Any black rectangle over the head is a privacy mask, not anatomy. Left: CT. Right: PSMA PET, same axial level, [68Ga]Ga-PSMA-11 tracer.
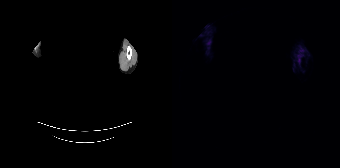
This slice has no annotated PSMA-avid lesion.